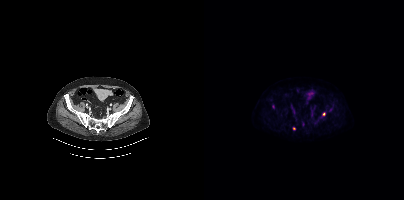
Coordinates are pixels of the whole 404×200 image, on the PET (right) panel. (showing 3 of 4 foci) Small PSMA-avid foci (2 to 4 PET voxels across) near (center x, center y): (323, 114); (303, 124); (293, 128). Left: CT. Right: PSMA PET, same axial level, 18F-PSMA tracer. Slice 126 of 450.